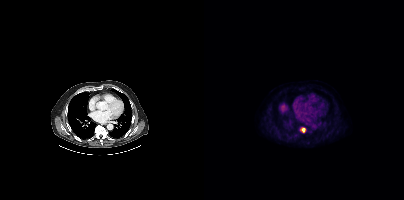
- Two-panel axial: CT | PSMA PET, 18F-PSMA tracer
Findings: Coordinates are pixels of the whole 404×200 image, on the PET (right) panel. PSMA-avid tumor lesion bounding box (x0, y0)-(x1, y1): (302, 128)-(305, 132).